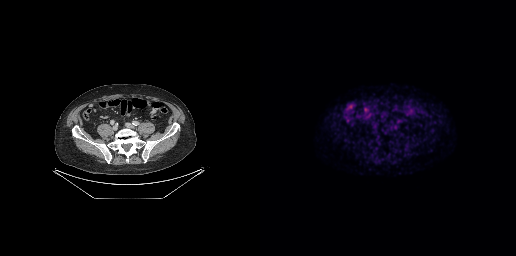
Only PSMA-avid lesion pieces thinner than 2 PET voxels on this slice (not listed).